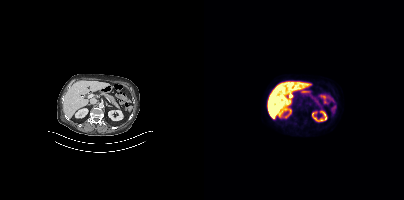
Negative for PSMA-avid disease on this slice.